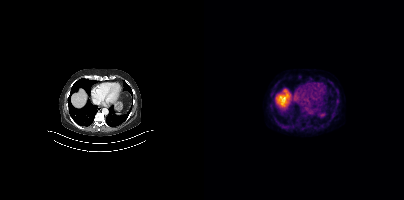
Paired axial CT (left) and PSMA PET (right), 18F-PSMA tracer. Acquired on Siemens Biograph mCT Flow 20. Slice position z = -660 mm. No tumor lesions annotated on this slice.